Technique: Two-panel axial: CT | PSMA PET, 18F-PSMA tracer. slice position z = -556 mm.
Note: Facial anatomy redacted by setting a rectangular region of the head to black.
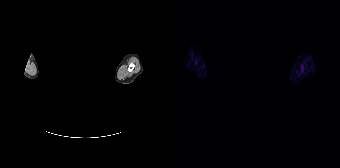
Findings: This slice has no annotated PSMA-avid lesion.